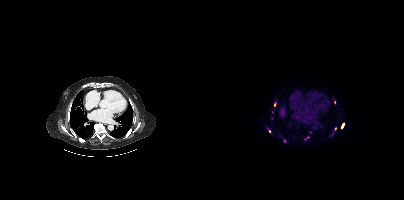
modality: PSMA PET/CT | tracer: 18F | view: axial
Coordinates are pixels of the whole 404×200 image, on the PET (right) panel. (showing 6 of 7 foci) PSMA-avid tumor lesion bounding boxes (x1, y1, x2, y2): x1=341 y1=123 x2=344 y2=128 / x1=267 y1=128 x2=271 y2=132 / x1=304 y1=136 x2=309 y2=140. Small PSMA-avid foci (2 to 4 PET voxels across) near (center x, center y): (274, 104) / (284, 140) / (310, 132).